Left: CT. Right: PSMA PET, same axial level, 18F tracer. PET matrix 200×200, 4.1 mm in-plane voxel size.
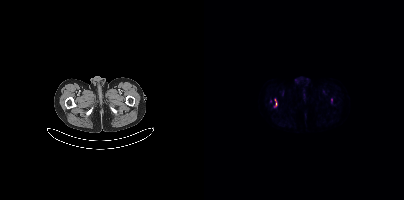
Coordinates are pixels of the whole 404×200 image, on the PET (right) panel. (showing 1 of 2 foci) PSMA-avid tumor lesion bounding box (x1, y1, x2, y2): x1=274 y1=99 x2=277 y2=106.